Technique: Paired axial CT (left) and PSMA PET (right), 18F-PSMA tracer. acquired on Siemens Biograph mCT Flow 20. slice position z = -1416 mm.
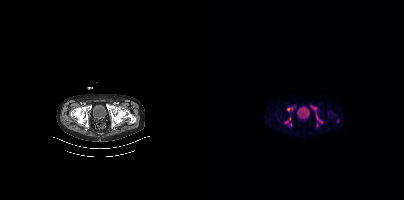
Findings: Coordinates are pixels of the whole 404×200 image, on the PET (right) panel. (showing 6 of 7 foci) PSMA-avid tumor lesion bounding boxes (x0,y0,x1,y1): [310,105,322,123], [284,117,292,126], [287,105,295,111]. Small PSMA-avid foci (2 to 4 PET voxels across) near (center x, center y): (317, 124), (304, 116), (337, 120).